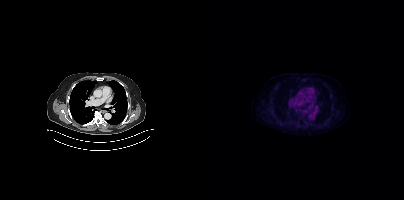
- Left: CT. Right: PSMA PET, same axial level, [18F]PSMA-1007 tracer
- slice 272 of 389
Findings: No tumor lesions annotated on this slice.